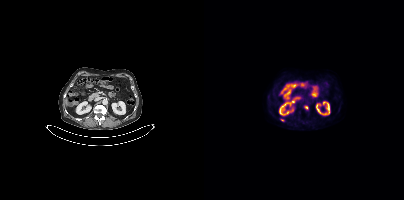
Coordinates are pixels of the whole 404×200 image, on the PET (right) panel. PSMA-avid tumor lesion bounding box (x0,y0,x1,y1): [280,119,284,121]. Small PSMA-avid focus (2 to 4 PET voxels across) near (center x, center y): (306, 107).